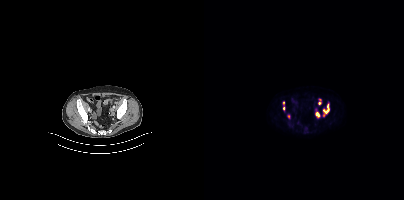
{"modality":"PSMA PET/CT","view":"axial","tracer":"[18F]PSMA-1007","image_size":[404,200],"boxes_on":"pet_panel","coord_format":"x0,y0,x1,y1","partial":true,"lesion_bboxes":[[323,104,329,116],[316,112,319,117]],"small_foci_centers":[[319,103],[284,108],[288,116],[283,102]]}